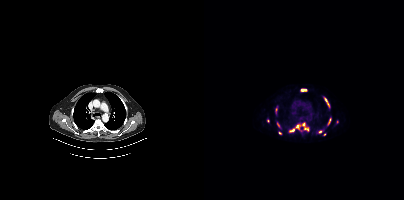
Coordinates are pixels of the whole 404×200 image, on the PET (right) panel. PSMA-avid tumor lesion bounding boxes (partial; 3 more foci not listed):
| # | x0 | y0 | x1 | y1 |
|---|---|---|---|---|
| 1 | 324 | 98 | 329 | 106 |
| 2 | 304 | 127 | 308 | 131 |
| 3 | 301 | 89 | 306 | 91 |
| 4 | 289 | 129 | 294 | 131 |
| 5 | 296 | 125 | 299 | 129 |
| 6 | 275 | 109 | 277 | 114 |
| 7 | 329 | 119 | 330 | 123 |
Small PSMA-avid foci (2 to 4 PET voxels across) near (center x, center y): (320, 131); (303, 124); (280, 132); (324, 134).
Left: CT. Right: PSMA PET, same axial level, 18F-PSMA tracer. PET matrix 200×200, 4.1 mm in-plane voxel size.